Technique: Paired axial CT (left) and PSMA PET (right), 68Ga tracer.
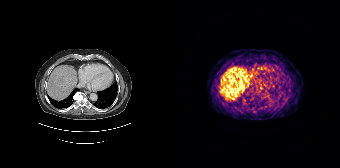
Findings: No tumor lesions annotated on this slice.